Paired axial CT (left) and PSMA PET (right), [18F]PSMA-1007 tracer. Acquired on Siemens Biograph mCT Flow 20.
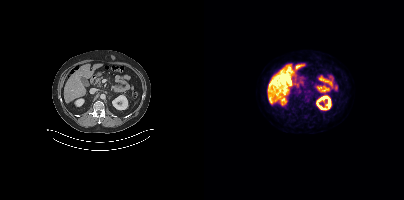
Only PSMA-avid lesion pieces thinner than 2 PET voxels on this slice (not listed).